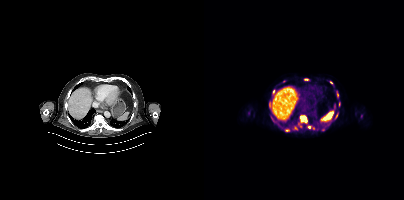
Coordinates are pixels of the whole 404×200 image, on the PET (right) panel. PSMA-avid tumor lesion bounding boxes (x1, y1, x2, y2): x1=298 y1=116 x2=307 y2=127; x1=269 y1=103 x2=271 y2=109; x1=285 y1=129 x2=289 y2=131; x1=273 y1=90 x2=275 y2=94; x1=335 y1=113 x2=338 y2=118. Small PSMA-avid foci (2 to 4 PET voxels across) near (center x, center y): (295, 127); (309, 127); (331, 82); (337, 94); (339, 103); (323, 129); (306, 79); (284, 81); (271, 117); (313, 128).